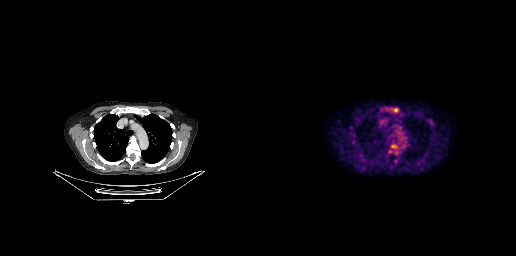
Coordinates are pixels of the whole 516×256 image, on the PET (right) panel. PSMA-avid tumor lesion bounding boxes:
| # | x0 | y0 | x1 | y1 |
|---|---|---|---|---|
| 1 | 391 | 145 | 396 | 147 |
Small PSMA-avid focus (2 to 4 PET voxels across) near (center x, center y): (395, 109).
Paired axial CT (left) and PSMA PET (right), 18F-PSMA tracer. Slice 231 of 299.